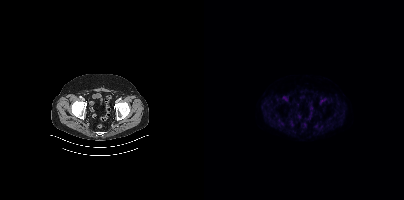
No tumor lesions annotated on this slice. Left: CT. Right: PSMA PET, same axial level, [18F]PSMA-1007 tracer. Slice 79 of 425. PET matrix 200×200, 4.1 mm in-plane voxel size.